- a rectangle over the head was blacked out to remove identifiable facial features
- Left: CT. Right: PSMA PET, same axial level, 18F tracer
- slice position z = -106 mm
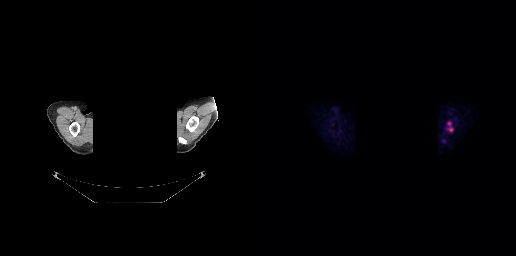
Findings: Coordinates are pixels of the whole 516×256 image, on the PET (right) panel. PSMA-avid tumor lesion bounding box (x0,y0,x1,y1): [447,121,451,125]. Small PSMA-avid focus (2 to 4 PET voxels across) near (center x, center y): (450, 129).